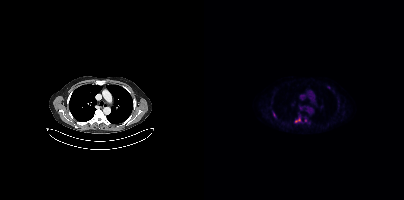
- Two-panel axial: CT | PSMA PET, 18F-PSMA tracer
- acquired on Siemens Biograph mCT Flow 20
- slice position z = -516 mm
Findings: Coordinates are pixels of the whole 404×200 image, on the PET (right) panel. (showing 3 of 4 foci) PSMA-avid tumor lesion bounding boxes (x0, y0)-(x1, y1): (295, 118)-(300, 122) / (273, 112)-(275, 117). Small PSMA-avid focus (2 to 4 PET voxels across) near (center x, center y): (328, 87).